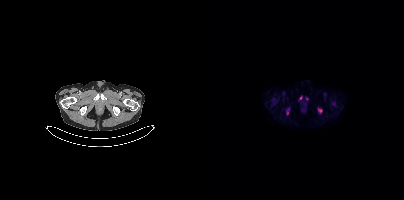
Coordinates are pixels of the whole 404×200 image, on the PET (right) panel. (showing 3 of 4 foci) Small PSMA-avid foci (2 to 4 PET voxels across) near (center x, center y): (319, 110), (300, 98), (287, 113).